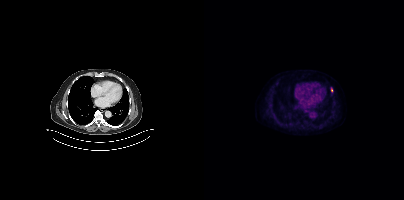
Coordinates are pixels of the whole 404×200 image, on the PET (right) panel. Small PSMA-avid focus (2 to 4 PET voxels across) near (center x, center y): (331, 89).